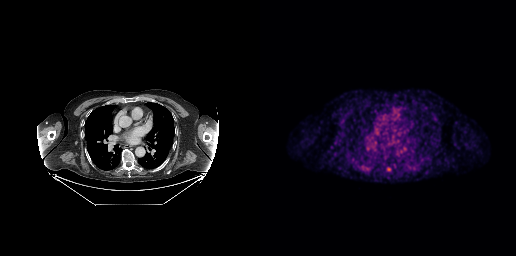
Coordinates are pixels of the whole 516×256 image, on the PET (right) panel. Small PSMA-avid focus (2 to 4 PET voxels across) near (center x, center y): (388, 169).